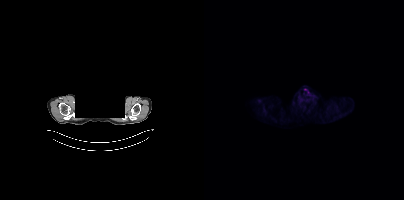
No PSMA-avid tumor lesions on this slice. Face de-identified by blanking a block of the head. Paired axial CT (left) and PSMA PET (right), 18F tracer. Acquired on Siemens Biograph mCT Flow 20. Slice position z = -895 mm. PET matrix 200×200, 4.1 mm in-plane voxel size.